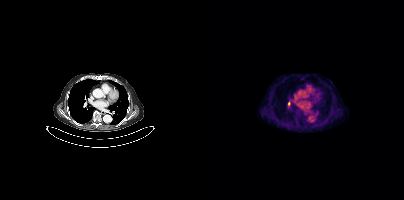
- Two-panel axial: CT | PSMA PET, 18F-PSMA tracer
- PET matrix 200×200, 4.1 mm in-plane voxel size
Findings: Coordinates are pixels of the whole 404×200 image, on the PET (right) panel. Small PSMA-avid focus (2 to 4 PET voxels across) near (center x, center y): (288, 103).